modality: PSMA PET/CT | tracer: 18F | view: axial | PET matrix: 200×200
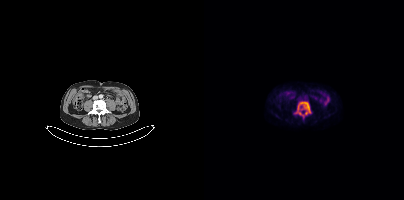
Coordinates are pixels of the whole 404×200 image, on the PET (right) panel. PSMA-avid tumor lesion bounding box (x0,y0,x1,y1): [295,101,310,117].